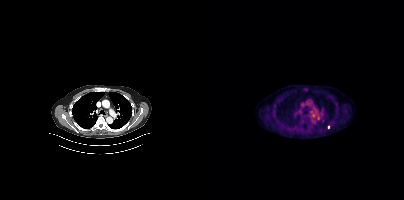
{"image_size":[404,200],"boxes_on":"pet_panel","coord_format":"x0,y0,x1,y1","partial":true,"lesion_bboxes":[],"small_foci_centers":[[328,127],[311,111]],"modality":"PSMA PET/CT","view":"axial","tracer":"[18F]PSMA-1007"}